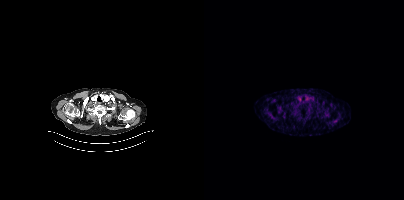
No PSMA-avid tumor lesions on this slice.